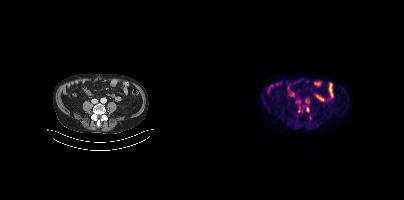
Coordinates are pixels of the whole 404×200 image, on the PET (right) panel. (showing 2 of 4 foci) PSMA-avid tumor lesion bounding box (x0,y0,x1,y1): [306,107,308,111]. Small PSMA-avid focus (2 to 4 PET voxels across) near (center x, center y): (298, 111).